modality: PSMA PET/CT | tracer: [18F]PSMA-1007 | view: axial | PET matrix: 200×200
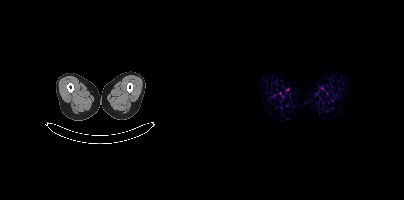
Negative for PSMA-avid disease on this slice.